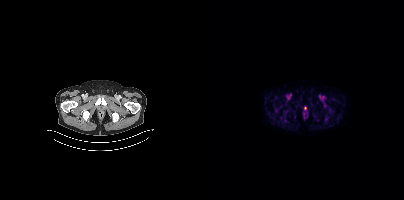
Coordinates are pixels of the whole 404×200 image, on the PET (right) panel. (showing 3 of 4 foci) Small PSMA-avid foci (2 to 4 PET voxels across) near (center x, center y): (326, 119) (276, 110) (280, 106).
modality: PSMA PET/CT | tracer: 18F-PSMA | view: axial